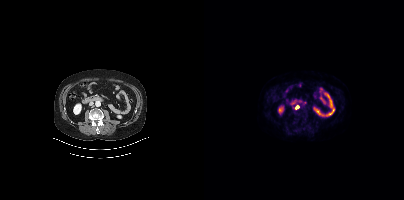
Coordinates are pixels of the whole 404×200 image, on the PET (right) panel. Small PSMA-avid foci (2 to 4 PET voxels across) near (center x, center y): (297, 107); (304, 102); (293, 107).